Two-panel axial: CT | PSMA PET, 68Ga-PSMA tracer. Acquired on Siemens Biograph 64-4R TruePoint. Slice 107 of 195.
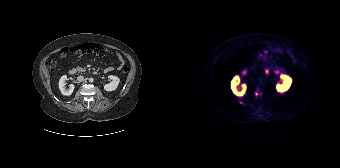
Coordinates are pixels of the whole 340×168 image, on the PET (right) panel. (showing 1 of 2 foci) Small PSMA-avid focus (2 to 4 PET voxels across) near (center x, center y): (240, 102).